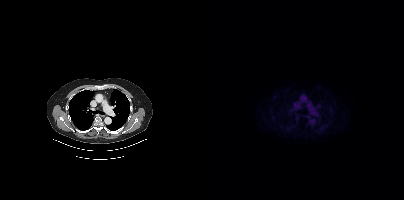
No tumor lesions annotated on this slice.